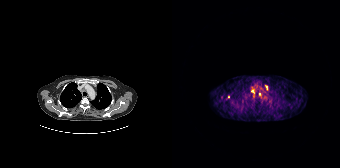
{"modality":"PSMA PET/CT","view":"axial","tracer":"[68Ga]Ga-PSMA-11","image_size":[340,168],"boxes_on":"pet_panel","coord_format":"x0,y0,x1,y1","lesion_bboxes":[[251,89,254,93],[265,85,267,89]],"small_foci_centers":[[259,94],[228,96]]}